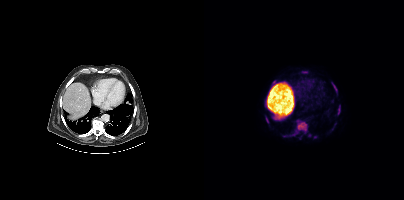
Findings: Coordinates are pixels of the whole 404×200 image, on the PET (right) panel. (showing 4 of 5 foci) PSMA-avid tumor lesion bounding boxes (x1, y1, x2, y2): x1=292 y1=120 x2=307 y2=135; x1=332 y1=83 x2=336 y2=91; x1=266 y1=117 x2=268 y2=123; x1=338 y1=110 x2=339 y2=114.
Technique: Left: CT. Right: PSMA PET, same axial level, 18F tracer. slice 257 of 423.